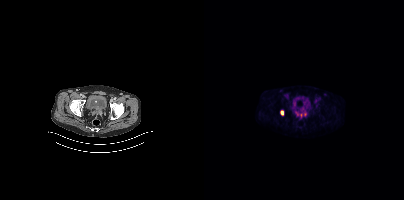
Coordinates are pixels of the whole 404×200 image, on the PET (right) panel. PSMA-avid tumor lesion bounding box (x0,y0,x1,y1): [280,110,283,115].